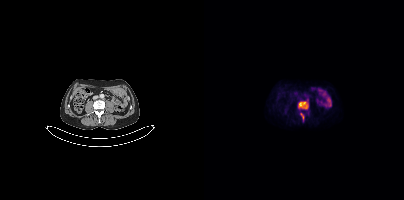
Technique: Left: CT. Right: PSMA PET, same axial level, [18F]PSMA-1007 tracer. PET matrix 200×200, 4.1 mm in-plane voxel size.
Findings: Coordinates are pixels of the whole 404×200 image, on the PET (right) panel. PSMA-avid tumor lesion bounding boxes (x1, y1, x2, y2): x1=298 y1=101 x2=308 y2=109; x1=300 y1=113 x2=303 y2=119.